Paired axial CT (left) and PSMA PET (right), 18F-PSMA tracer. Slice 183 of 427. PET matrix 200×200, 4.1 mm in-plane voxel size.
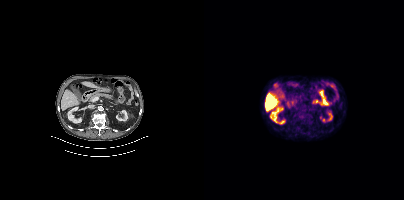
Negative for PSMA-avid disease on this slice.